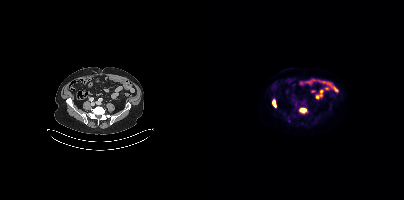
Technique: Left: CT. Right: PSMA PET, same axial level, 18F-PSMA tracer.
Findings: Coordinates are pixels of the whole 404×200 image, on the PET (right) panel. PSMA-avid tumor lesion bounding boxes (x0, y0)-(x1, y1): (299, 107)-(307, 113) | (272, 99)-(276, 107).